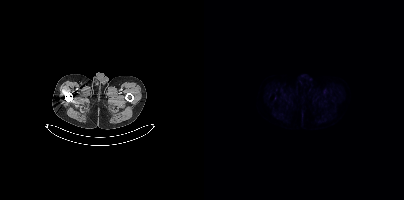
No tumor lesions annotated on this slice. Left: CT. Right: PSMA PET, same axial level, 18F tracer. Slice position z = -312 mm. PET matrix 200×200, 4.1 mm in-plane voxel size.